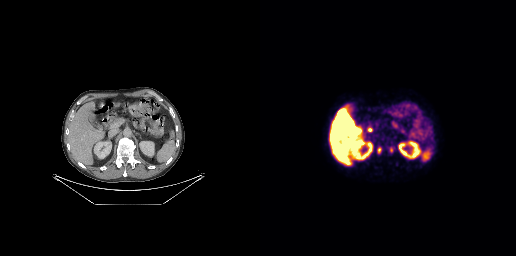
Coordinates are pixels of the whole 516×256 image, on the PET (right) panel. PSMA-avid tumor lesion bounding boxes (x1, y1, x2, y2): x1=377 y1=146 x2=381 y2=153 | x1=390 y1=147 x2=393 y2=152.
modality: PSMA PET/CT | tracer: [18F]PSMA-1007 | view: axial | PET matrix: 256×256